- Left: CT. Right: PSMA PET, same axial level, [18F]PSMA-1007 tracer
- PET matrix 200×200, 4.1 mm in-plane voxel size
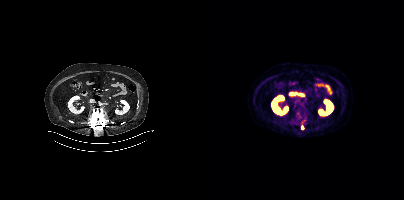
Findings: Coordinates are pixels of the whole 404×200 image, on the PET (right) panel. Small PSMA-avid focus (2 to 4 PET voxels across) near (center x, center y): (302, 128).